Technique: Two-panel axial: CT | PSMA PET, 18F-PSMA tracer.
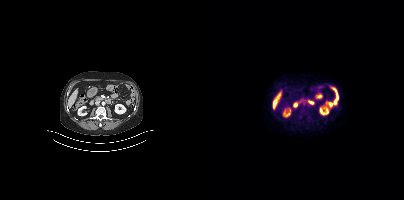
Findings: Negative for PSMA-avid disease on this slice.